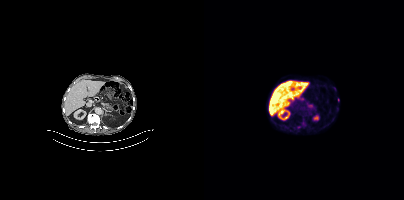
{"modality":"PSMA PET/CT","view":"axial","tracer":"18F","image_size":[404,200],"boxes_on":"pet_panel","coord_format":"x0,y0,x1,y1","partial":true,"lesion_bboxes":[],"small_foci_centers":[[338,99]]}